Left: CT. Right: PSMA PET, same axial level, [18F]PSMA-1007 tracer. Acquired on GE Discovery 690. Slice position z = -617 mm.
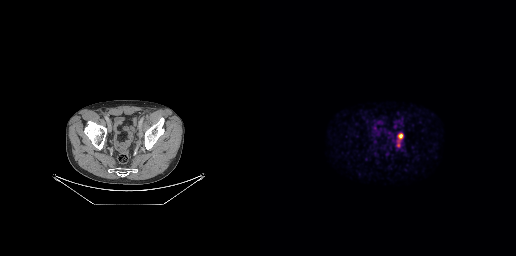
Coordinates are pixels of the whole 516×256 image, on the PET (right) panel. PSMA-avid tumor lesion bounding box (x1, y1, x2, y2): x1=397 y1=133 x2=403 y2=146.